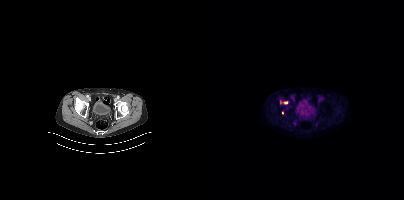
Coordinates are pixels of the whole 404×200 image, on the PET (right) panel. (showing 2 of 3 foci) Small PSMA-avid foci (2 to 4 PET voxels across) near (center x, center y): (286, 102) / (282, 112).